Technique: Paired axial CT (left) and PSMA PET (right), [18F]PSMA-1007 tracer. acquired on Siemens Biograph mCT Flow 20. PET matrix 200×200, 4.1 mm in-plane voxel size.
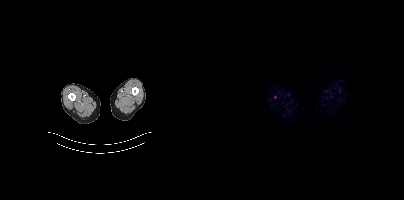
Findings: Only PSMA-avid lesion pieces thinner than 2 PET voxels on this slice (not listed).